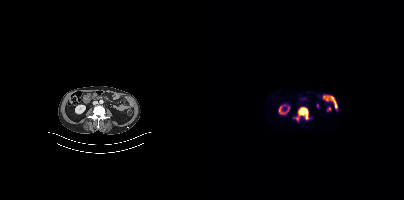
{"modality":"PSMA PET/CT","view":"axial","tracer":"18F","image_size":[404,200],"boxes_on":"pet_panel","coord_format":"x0,y0,x1,y1","lesion_bboxes":[[295,107,309,121]]}